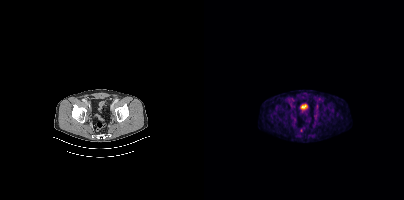
Coordinates are pixels of the whole 404×200 image, on the PET (right) panel. Small PSMA-avid foci (2 to 4 PET voxels across) near (center x, center y): (315, 116); (293, 99). Left: CT. Right: PSMA PET, same axial level, [18F]PSMA-1007 tracer. Acquired on Siemens Biograph mCT Flow 20. PET matrix 200×200, 4.1 mm in-plane voxel size.